Two-panel axial: CT | PSMA PET, 18F tracer. Acquired on Siemens Biograph mCT Flow 20. PET matrix 200×200, 4.1 mm in-plane voxel size.
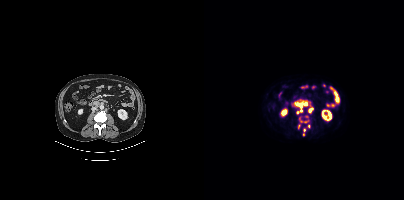
Coordinates are pixels of the whole 404×200 image, on the PET (right) panel. PSMA-avid tumor lesion bounding boxes (partial; 4 more foci not listed):
| # | x0 | y0 | x1 | y1 |
|---|---|---|---|---|
| 1 | 298 | 101 | 308 | 112 |
| 2 | 308 | 108 | 313 | 112 |
Small PSMA-avid foci (2 to 4 PET voxels across) near (center x, center y): (303, 134); (308, 126); (304, 129).